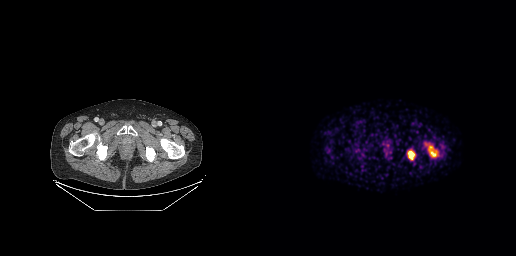
{"modality":"PSMA PET/CT","view":"axial","tracer":"68Ga","image_size":[516,256],"boxes_on":"pet_panel","coord_format":"x0,y0,x1,y1","lesion_bboxes":[[429,146,436,156],[408,151,414,159]]}